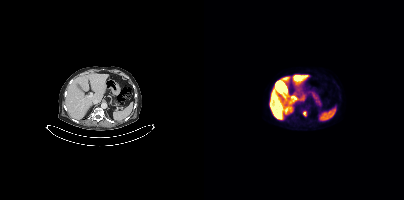
Coordinates are pixels of the whole 404×200 image, on the PET (right) panel. PSMA-avid tumor lesion bounding boxes:
| # | x0 | y0 | x1 | y1 |
|---|---|---|---|---|
| 1 | 303 | 111 | 306 | 115 |
Left: CT. Right: PSMA PET, same axial level, [18F]PSMA-1007 tracer. Acquired on Siemens Biograph mCT Flow 20. Slice position z = 78 mm.